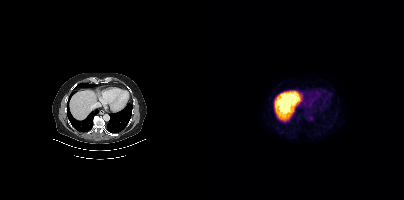
{"modality":"PSMA PET/CT","view":"axial","tracer":"18F-PSMA","image_size":[404,200],"boxes_on":"pet_panel","coord_format":"x0,y0,x1,y1","psma_avid_lesions":false}